modality: PSMA PET/CT | tracer: 18F-PSMA | view: axial | PET matrix: 168×168
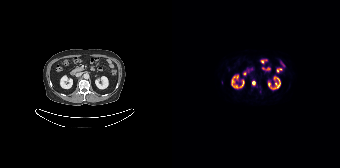
Coordinates are pixels of the whole 340×168 image, on the PET (right) panel. PSMA-avid tumor lesion bounding box (x0, y0)-(x1, y1): (252, 81)-(255, 85).